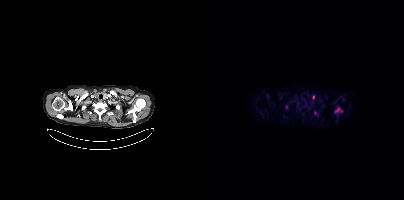
Coordinates are pixels of the whole 404×200 image, on the PET (right) panel. PSMA-avid tumor lesion bounding boxes:
| # | x0 | y0 | x1 | y1 |
|---|---|---|---|---|
| 1 | 335 | 107 | 342 | 112 |
Small PSMA-avid foci (2 to 4 PET voxels across) near (center x, center y): (286, 106); (313, 97); (314, 112).
Left: CT. Right: PSMA PET, same axial level, [18F]PSMA-1007 tracer.